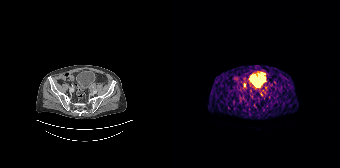
Paired axial CT (left) and PSMA PET (right), 68Ga-PSMA tracer. PET matrix 168×168, 4.1 mm in-plane voxel size. Coordinates are pixels of the whole 340×168 image, on the PET (right) panel. Small PSMA-avid focus (2 to 4 PET voxels across) near (center x, center y): (244, 85).